Technique: Paired axial CT (left) and PSMA PET (right), 18F-PSMA tracer. acquired on Siemens Biograph mCT Flow 20. slice position z = -712 mm.
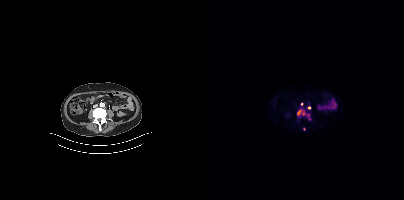
Findings: Coordinates are pixels of the whole 404×200 image, on the PET (right) panel. (showing 2 of 3 foci) Small PSMA-avid foci (2 to 4 PET voxels across) near (center x, center y): (309, 107) | (301, 103).